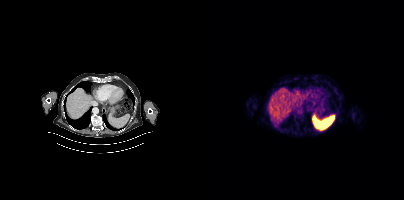
modality: PSMA PET/CT | tracer: 18F-PSMA | view: axial
Negative for PSMA-avid disease on this slice.